- Paired axial CT (left) and PSMA PET (right), 68Ga-PSMA tracer
- acquired on Siemens Biograph mCT Flow 20
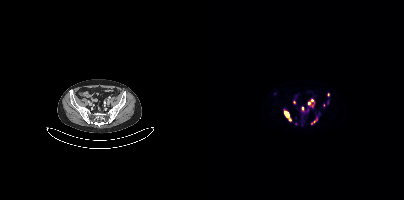
Findings: Coordinates are pixels of the whole 404×200 image, on the PET (right) panel. (showing 9 of 11 foci) PSMA-avid tumor lesion bounding boxes (x0,y0,x1,y1): [284,110,291,121] [308,99,314,107] [314,117,317,122]. Small PSMA-avid foci (2 to 4 PET voxels across) near (center x, center y): (328, 94) (294, 102) (302, 108) (307, 109) (295, 123) (311, 123).